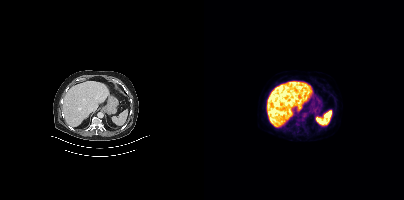
No PSMA-avid tumor lesions on this slice. Two-panel axial: CT | PSMA PET, 18F-PSMA tracer. Slice position z = -496 mm. PET matrix 200×200, 4.1 mm in-plane voxel size.